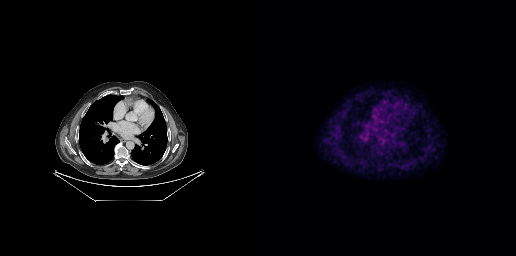
Left: CT. Right: PSMA PET, same axial level, [18F]PSMA-1007 tracer. Negative for PSMA-avid disease on this slice.